Technique: Paired axial CT (left) and PSMA PET (right), 18F-PSMA tracer. PET matrix 200×200, 4.1 mm in-plane voxel size.
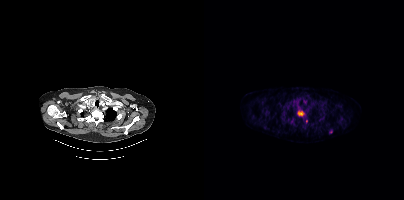
Findings: Coordinates are pixels of the whole 404×200 image, on the PET (right) panel. (showing 2 of 3 foci) PSMA-avid tumor lesion bounding boxes (x0,y0,x1,y1): [298,111,303,115]; [329,129,332,133].